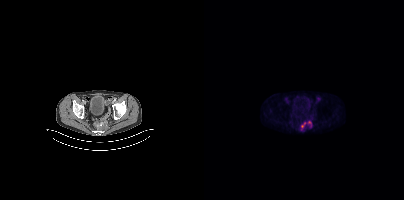
Two-panel axial: CT | PSMA PET, 18F tracer. Coordinates are pixels of the whole 404×200 image, on the PET (right) panel. (showing 2 of 3 foci) PSMA-avid tumor lesion bounding boxes (x0,y0,x1,y1): [301,122,305,129], [308,121,311,126].